Paired axial CT (left) and PSMA PET (right), 18F-PSMA tracer.
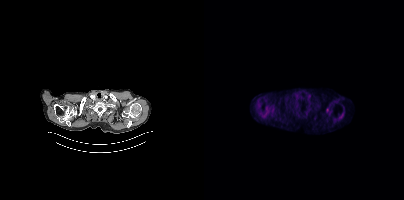
Negative for PSMA-avid disease on this slice.